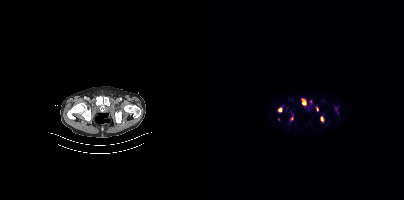
Coordinates are pixels of the whole 404×200 image, on the PET (right) panel. (showing 4 of 7 foci) PSMA-avid tumor lesion bounding boxes (x1, y1, x2, y2): x1=302 y1=99 x2=306 y2=104 / x1=280 y1=107 x2=282 y2=111. Small PSMA-avid foci (2 to 4 PET voxels across) near (center x, center y): (321, 118) / (278, 119).